Technique: Paired axial CT (left) and PSMA PET (right), 18F-PSMA tracer. acquired on Siemens Biograph mCT Flow 20. PET matrix 200×200, 4.1 mm in-plane voxel size.
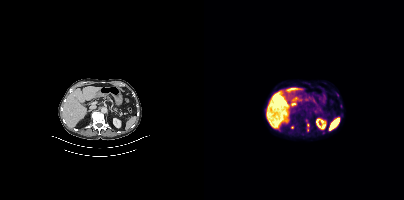
Findings: Coordinates are pixels of the whole 404×200 image, on the PET (right) panel. (showing 1 of 2 foci) Small PSMA-avid focus (2 to 4 PET voxels across) near (center x, center y): (292, 127).